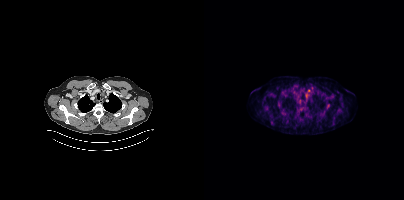
Technique: Two-panel axial: CT | PSMA PET, 18F tracer. PET matrix 200×200, 4.1 mm in-plane voxel size.
Findings: Coordinates are pixels of the whole 404×200 image, on the PET (right) panel. (showing 1 of 2 foci) Small PSMA-avid focus (2 to 4 PET voxels across) near (center x, center y): (306, 95).